Technique: Paired axial CT (left) and PSMA PET (right), [18F]PSMA-1007 tracer. PET matrix 200×200, 4.1 mm in-plane voxel size.
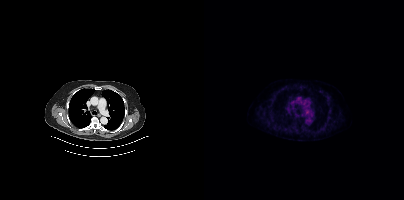
Findings: This slice has no annotated PSMA-avid lesion.